- Paired axial CT (left) and PSMA PET (right), 18F-PSMA tracer
- acquired on GE Discovery 690
- slice position z = -53 mm
- PET matrix 256×256, 2.7 mm in-plane voxel size
- any black rectangle over the head is a privacy mask, not anatomy
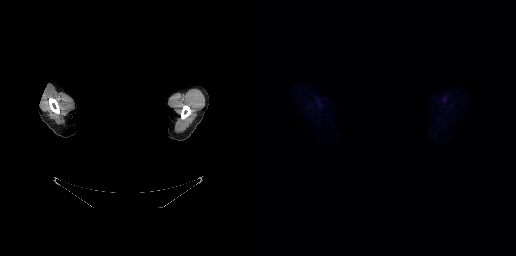
Findings: This slice has no annotated PSMA-avid lesion.